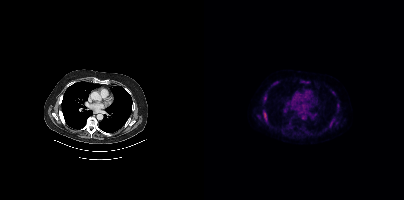
{"image_size":[404,200],"boxes_on":"pet_panel","coord_format":"x0,y0,x1,y1","partial":true,"lesion_bboxes":[],"modality":"PSMA PET/CT","view":"axial","tracer":"[18F]PSMA-1007"}